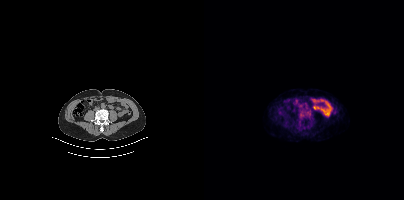
Technique: Paired axial CT (left) and PSMA PET (right), 68Ga tracer. acquired on Siemens Biograph mCT Flow 20. slice position z = -875 mm.
Findings: No PSMA-avid tumor lesions on this slice.